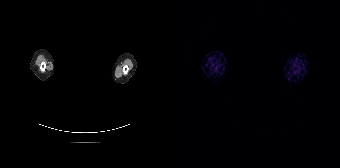
redaction: head region blanked (face removed) | modality: PSMA PET/CT | tracer: [68Ga]Ga-PSMA-11 | view: axial | PET matrix: 168×168
No tumor lesions annotated on this slice.